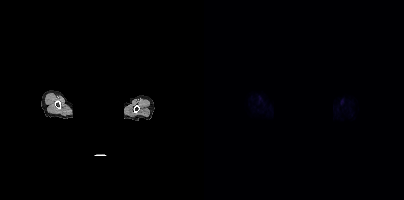
The face region was removed for patient privacy by blanking a rectangle over the head. Left: CT. Right: PSMA PET, same axial level, [18F]PSMA-1007 tracer. Acquired on Siemens Biograph mCT Flow 20. PET matrix 200×200, 4.1 mm in-plane voxel size. This slice has no annotated PSMA-avid lesion.